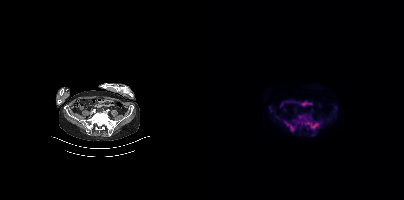
Coordinates are pixels of the whole 404×200 image, on the PET (right) panel. PSMA-avid tumor lesion bounding boxes (x1, y1, x2, y2): x1=309 y1=122 x2=320 y2=129; x1=298 y1=115 x2=303 y2=119; x1=290 y1=121 x2=296 y2=130. Small PSMA-avid foci (2 to 4 PET voxels across) near (center x, center y): (306, 121); (287, 124). Paired axial CT (left) and PSMA PET (right), 18F tracer. Slice 130 of 415.